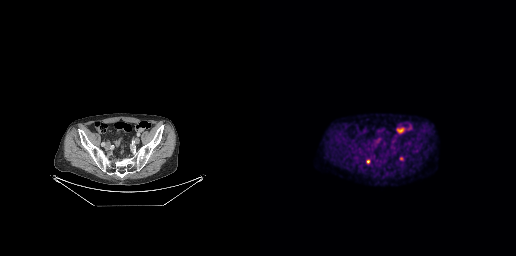
Coordinates are pixels of the whole 516×256 image, on the PET (right) panel. PSMA-avid tumor lesion bounding box (x0, y0)-(x1, y1): (399, 156)-(403, 160). Small PSMA-avid focus (2 to 4 PET voxels across) near (center x, center y): (367, 161). Paired axial CT (left) and PSMA PET (right), 18F tracer. Acquired on GE Discovery 690. PET matrix 256×256, 2.7 mm in-plane voxel size.